- Paired axial CT (left) and PSMA PET (right), 18F-PSMA tracer
- PET matrix 256×256, 2.7 mm in-plane voxel size
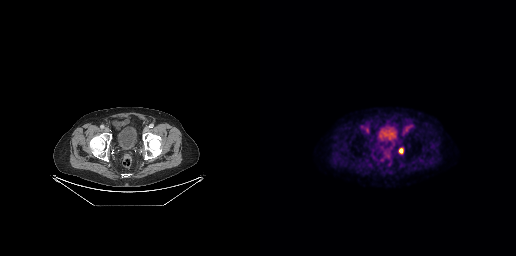
Findings: Coordinates are pixels of the whole 516×256 image, on the PET (right) panel. Small PSMA-avid focus (2 to 4 PET voxels across) near (center x, center y): (401, 150).